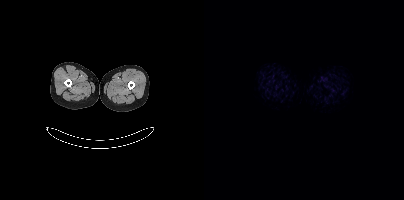
No PSMA-avid tumor lesions on this slice.